Technique: Paired axial CT (left) and PSMA PET (right), 18F-PSMA tracer. acquired on Siemens Biograph 64-4R TruePoint. PET matrix 168×168, 4.1 mm in-plane voxel size.
Note: The face region was removed for patient privacy by blanking a rectangle over the head.
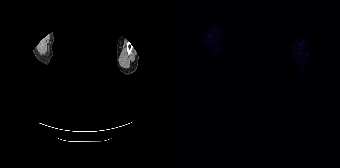
Findings: No PSMA-avid tumor lesions on this slice.